The face region was removed for patient privacy by blanking a rectangle over the head. Two-panel axial: CT | PSMA PET, 18F tracer. Acquired on Siemens Biograph mCT Flow 20.
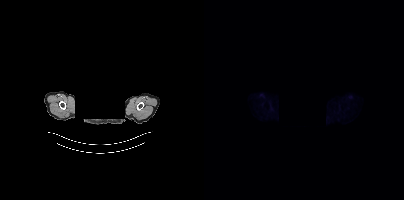
Negative for PSMA-avid disease on this slice.